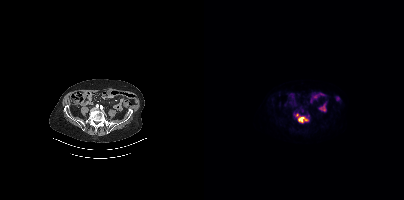
Paired axial CT (left) and PSMA PET (right), 18F tracer. Coordinates are pixels of the whole 404×200 image, on the PET (right) panel. PSMA-avid tumor lesion bounding box (x0, y0)-(x1, y1): (294, 113)-(309, 123).